Technique: Paired axial CT (left) and PSMA PET (right), 18F-PSMA tracer. PET matrix 256×256, 2.7 mm in-plane voxel size.
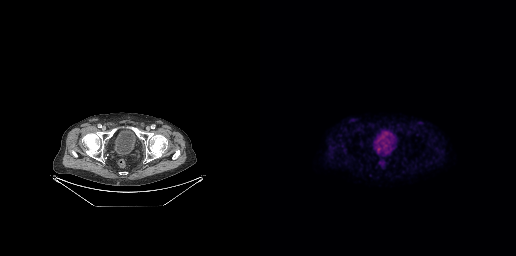
Findings: No PSMA-avid tumor lesions on this slice.